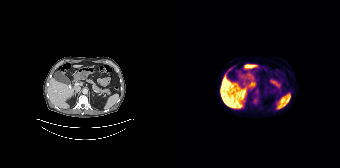
This slice has no annotated PSMA-avid lesion.